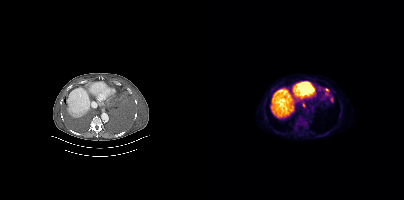
Coordinates are pixels of the whole 404×200 image, on the PET (right) panel. PSMA-avid tumor lesion bounding boxes (x1, y1, x2, y2): x1=318 y1=87 x2=330 y2=96 / x1=329 y1=96 x2=333 y2=102 / x1=302 y1=103 x2=305 y2=107. Small PSMA-avid focus (2 to 4 PET voxels across) near (center x, center y): (312, 110).